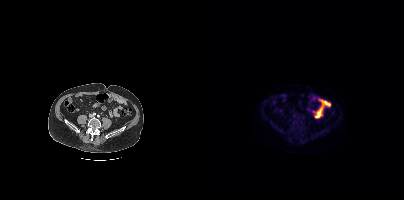
Two-panel axial: CT | PSMA PET, [18F]PSMA-1007 tracer. Slice 143 of 431. PET matrix 200×200, 4.1 mm in-plane voxel size. This slice has no annotated PSMA-avid lesion.